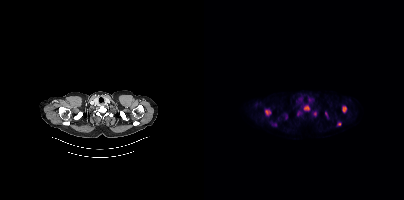
{"image_size":[404,200],"boxes_on":"pet_panel","coord_format":"x0,y0,x1,y1","lesion_bboxes":[[265,110,270,115],[304,105,309,110],[342,106,346,112]],"small_foci_centers":[[326,113],[339,124],[275,125],[314,113]],"modality":"PSMA PET/CT","view":"axial","tracer":"18F"}